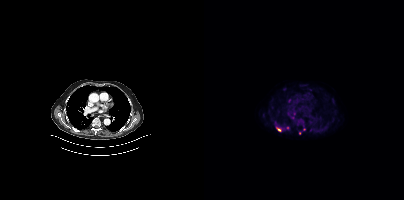
Left: CT. Right: PSMA PET, same axial level, [18F]PSMA-1007 tracer. Coordinates are pixels of the whole 404×200 image, on the PET (right) panel. (showing 3 of 4 foci) Small PSMA-avid foci (2 to 4 PET voxels across) near (center x, center y): (278, 129), (299, 133), (287, 127).